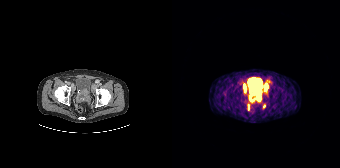
Coordinates are pixels of the whole 340×168 image, on the PET (right) panel. (showing 7 of 8 foci) PSMA-avid tumor lesion bounding boxes (x0,y0,x1,y1): [253,92,261,101], [243,84,246,93], [264,83,268,90], [247,104,249,109], [249,95,251,99]. Small PSMA-avid foci (2 to 4 PET voxels across) near (center x, center y): (264, 106), (253, 99).